- Left: CT. Right: PSMA PET, same axial level, [18F]PSMA-1007 tracer
- slice 22 of 444
- PET matrix 200×200, 4.1 mm in-plane voxel size
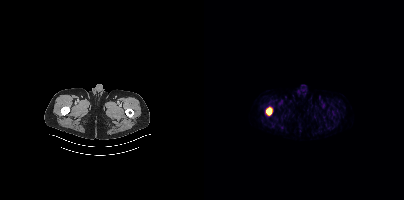
Findings: Coordinates are pixels of the whole 404×200 image, on the PET (right) panel. PSMA-avid tumor lesion bounding box (x0, y0)-(x1, y1): (266, 108)-(271, 114).